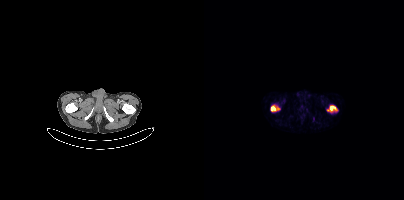
{"modality":"PSMA PET/CT","view":"axial","tracer":"68Ga","image_size":[404,200],"boxes_on":"pet_panel","coord_format":"x0,y0,x1,y1","partial":true,"lesion_bboxes":[[271,106,279,110],[330,105,336,110]]}